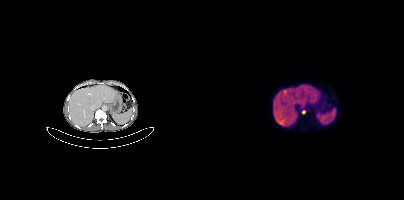
{"modality":"PSMA PET/CT","view":"axial","tracer":"68Ga-PSMA","image_size":[404,200],"boxes_on":"pet_panel","coord_format":"x0,y0,x1,y1","lesion_bboxes":[],"small_foci_centers":[[303,112]]}